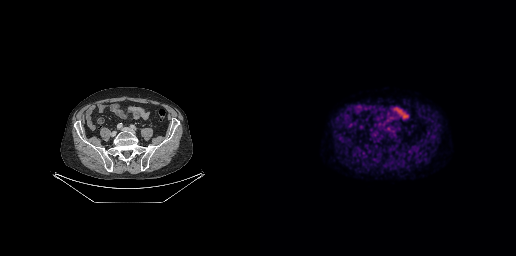
Left: CT. Right: PSMA PET, same axial level, 18F tracer. Acquired on GE Discovery 690. Slice position z = -630 mm. This slice has no annotated PSMA-avid lesion.